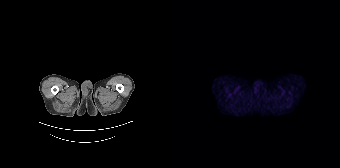
{"modality":"PSMA PET/CT","view":"axial","tracer":"68Ga-PSMA","image_size":[340,168],"boxes_on":"pet_panel","coord_format":"x0,y0,x1,y1","psma_avid_lesions":false}